- Left: CT. Right: PSMA PET, same axial level, [18F]PSMA-1007 tracer
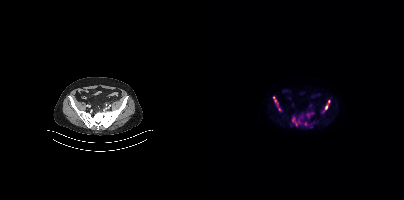
Findings: Coordinates are pixels of the whole 404×200 image, on the PET (right) panel. (showing 8 of 10 foci) PSMA-avid tumor lesion bounding boxes (x0, y0)-(x1, y1): (325, 100)-(330, 110); (307, 112)-(313, 117); (273, 96)-(277, 103). Small PSMA-avid foci (2 to 4 PET voxels across) near (center x, center y): (293, 119); (305, 123); (298, 119); (296, 124); (301, 116).